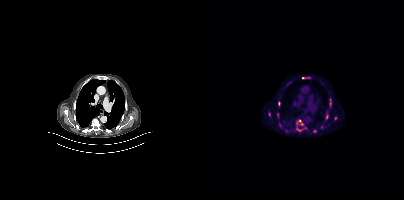
Coordinates are pixels of the whole 404×200 image, on the PET (right) panel. (showing 9 of 11 foci) PSMA-avid tumor lesion bounding boxes (x1, y1, x2, y2): x1=296 y1=119 x2=307 y2=131 / x1=302 y1=77 x2=309 y2=78 / x1=268 y1=112 x2=271 y2=117 / x1=287 y1=82 x2=291 y2=86 / x1=326 y1=113 x2=328 y2=119 / x1=279 y1=123 x2=281 y2=127. Small PSMA-avid foci (2 to 4 PET voxels across) near (center x, center y): (279, 103) / (335, 118) / (330, 106).